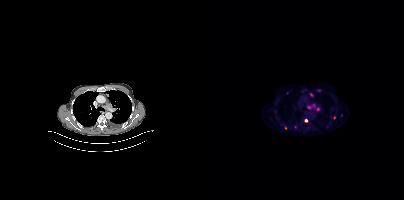
Two-panel axial: CT | PSMA PET, 18F-PSMA tracer. Acquired on Siemens Biograph mCT Flow 20. Slice position z = 418 mm. PET matrix 200×200, 4.1 mm in-plane voxel size. Coordinates are pixels of the whole 404×200 image, on the PET (right) panel. (showing 6 of 9 foci) PSMA-avid tumor lesion bounding box (x1, y1, x2, y2): x1=307 y1=103 x2=319 y2=110. Small PSMA-avid foci (2 to 4 PET voxels across) near (center x, center y): (311, 94); (306, 120); (341, 115); (285, 128); (334, 117).